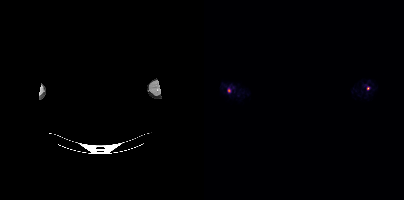
Technique: Two-panel axial: CT | PSMA PET, 18F-PSMA tracer. slice 424 of 429. PET matrix 200×200, 4.1 mm in-plane voxel size.
Note: Head region blanked for anonymization (face removed).
Findings: Coordinates are pixels of the whole 404×200 image, on the PET (right) panel. Small PSMA-avid foci (2 to 4 PET voxels across) near (center x, center y): (229, 90) / (368, 88).